Paired axial CT (left) and PSMA PET (right), [18F]PSMA-1007 tracer. Acquired on Siemens Biograph mCT Flow 20. PET matrix 200×200, 4.1 mm in-plane voxel size.
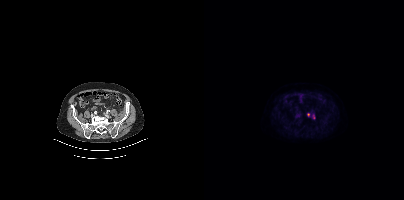
Coordinates are pixels of the whole 404×200 image, on the PET (right) panel. Small PSMA-avid foci (2 to 4 PET voxels across) near (center x, center y): (297, 115) / (308, 114).